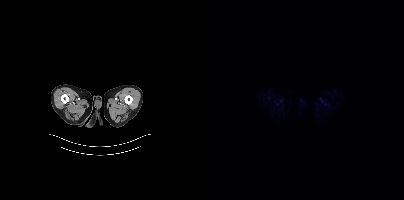
{"modality":"PSMA PET/CT","view":"axial","tracer":"18F-PSMA","image_size":[404,200],"boxes_on":"pet_panel","coord_format":"x0,y0,x1,y1","psma_avid_lesions":false}